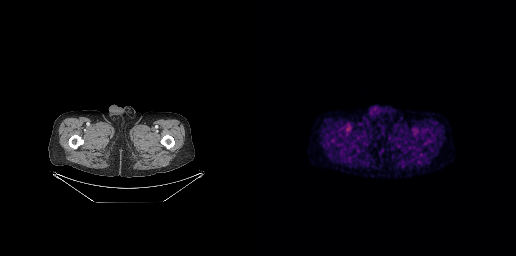
- Two-panel axial: CT | PSMA PET, 18F-PSMA tracer
- acquired on GE Discovery 690
- slice position z = -909 mm
- PET matrix 256×256, 2.7 mm in-plane voxel size
Findings: Negative for PSMA-avid disease on this slice.